modality: PSMA PET/CT | tracer: 68Ga | view: axial
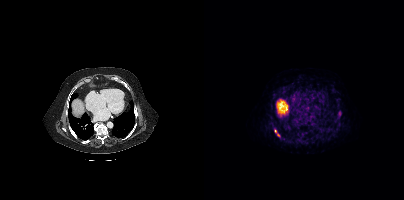
Coordinates are pixels of the whole 404×200 image, on the PET (right) panel. PSMA-avid tumor lesion bounding box (x0, y0)-(x1, y1): (274, 129)-(279, 136).